modality: PSMA PET/CT | tracer: 68Ga-PSMA | view: axial | PET matrix: 200×200
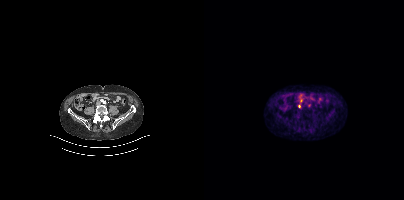
Coordinates are pixels of the whole 404×200 image, on the PET (right) panel. Small PSMA-avid foci (2 to 4 PET voxels across) near (center x, center y): (301, 100) / (309, 104) / (299, 106).